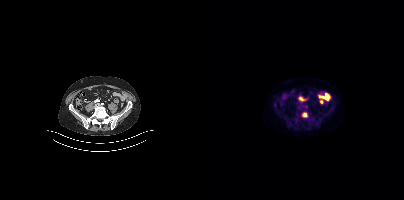
{"modality":"PSMA PET/CT","view":"axial","tracer":"18F","image_size":[404,200],"boxes_on":"pet_panel","coord_format":"x0,y0,x1,y1","lesion_bboxes":[[302,112,307,116]]}